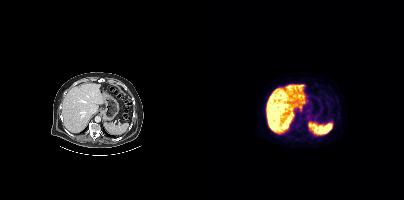
{"modality":"PSMA PET/CT","view":"axial","tracer":"18F","image_size":[404,200],"boxes_on":"pet_panel","coord_format":"x0,y0,x1,y1","psma_avid_lesions":false}